Two-panel axial: CT | PSMA PET, [18F]PSMA-1007 tracer. Slice position z = -582 mm.
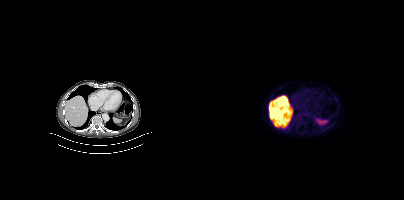
No tumor lesions annotated on this slice.